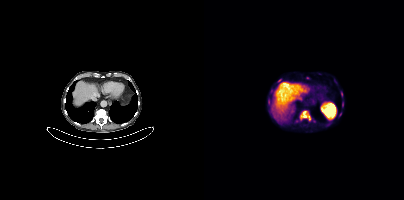
{"image_size":[404,200],"boxes_on":"pet_panel","coord_format":"x0,y0,x1,y1","lesion_bboxes":[[300,110,310,120]],"small_foci_centers":[[279,80],[341,94],[342,104]],"modality":"PSMA PET/CT","view":"axial","tracer":"[18F]PSMA-1007"}